Left: CT. Right: PSMA PET, same axial level, [18F]PSMA-1007 tracer. Acquired on Siemens Biograph mCT Flow 20. Slice position z = -1074 mm.
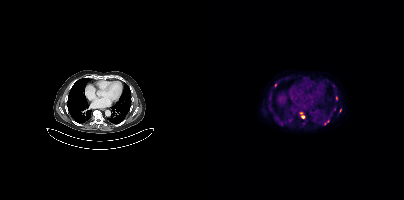
Coordinates are pixels of the whole 404×200 image, on the PET (right) panel. (showing 5 of 7 foci) PSMA-avid tumor lesion bounding boxes (x1, y1, x2, y2): x1=300 y1=112 x2=305 y2=118; x1=324 y1=120 x2=328 y2=124. Small PSMA-avid foci (2 to 4 PET voxels across) near (center x, center y): (340, 110); (275, 85); (336, 97).